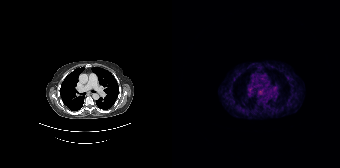
{"image_size":[340,168],"boxes_on":"pet_panel","coord_format":"x0,y0,x1,y1","psma_avid_lesions":false,"modality":"PSMA PET/CT","view":"axial","tracer":"68Ga"}